Technique: Paired axial CT (left) and PSMA PET (right), 18F tracer. slice 1 of 389.
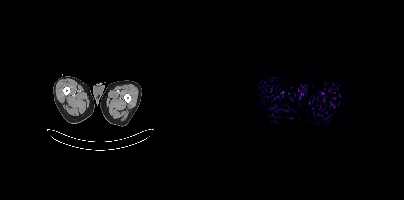
Findings: This slice has no annotated PSMA-avid lesion.